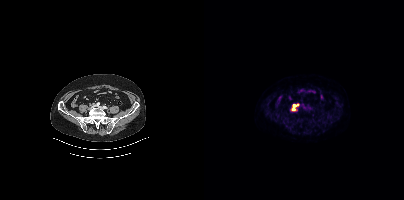
Technique: Paired axial CT (left) and PSMA PET (right), [18F]PSMA-1007 tracer.
Findings: Coordinates are pixels of the whole 404×200 image, on the PET (right) panel. PSMA-avid tumor lesion bounding box (x0, y0)-(x1, y1): (292, 104)-(298, 110).